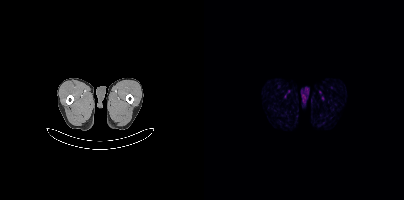
Technique: Left: CT. Right: PSMA PET, same axial level, [18F]PSMA-1007 tracer. acquired on Siemens Biograph mCT Flow 20. slice 8 of 417. PET matrix 200×200, 4.1 mm in-plane voxel size.
Findings: No PSMA-avid tumor lesions on this slice.